Paired axial CT (left) and PSMA PET (right), 68Ga-PSMA tracer. PET matrix 200×200, 4.1 mm in-plane voxel size.
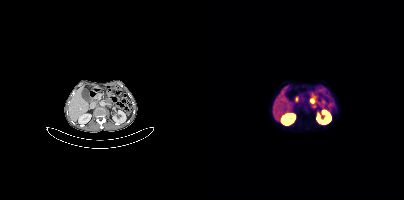
Coordinates are pixels of the whole 404×200 image, on the PET (right) panel. PSMA-avid tumor lesion bounding box (x1, y1, x2, y2): x1=310 y1=95 x2=316 y2=106.